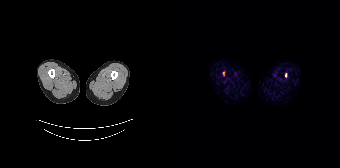
Left: CT. Right: PSMA PET, same axial level, [68Ga]Ga-PSMA-11 tracer. Acquired on Siemens Biograph 64-4R TruePoint. Slice position z = -960 mm. PET matrix 168×168, 4.1 mm in-plane voxel size.
Coordinates are pixels of the whole 340×168 image, on the PET (right) panel. PSMA-avid tumor lesion bounding boxes (partial; 1 more focus not listed):
| # | x0 | y0 | x1 | y1 |
|---|---|---|---|---|
| 1 | 285 | 73 | 286 | 77 |
Small PSMA-avid focus (2 to 4 PET voxels across) near (center x, center y): (223, 72).